Two-panel axial: CT | PSMA PET, 18F-PSMA tracer. Slice 363 of 435.
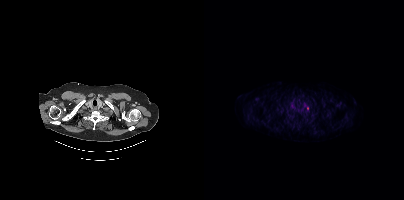
Coordinates are pixels of the whole 404×200 image, on the PET (right) panel. Small PSMA-avid focus (2 to 4 PET voxels across) near (center x, center y): (307, 108).